Paired axial CT (left) and PSMA PET (right), 18F tracer.
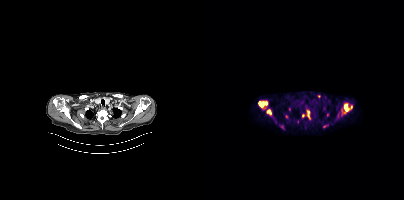
Coordinates are pixels of the whole 404×200 image, on the PET (right) panel. (showing 10 of 13 foci) PSMA-avid tumor lesion bounding boxes (x0,y0,x1,y1): [341,104,352,115]; [258,101,267,107]; [267,109,271,115]; [307,111,309,117]; [323,125,328,127]. Small PSMA-avid foci (2 to 4 PET voxels across) near (center x, center y): (303, 115); (286, 116); (282, 126); (289, 109); (327, 114).